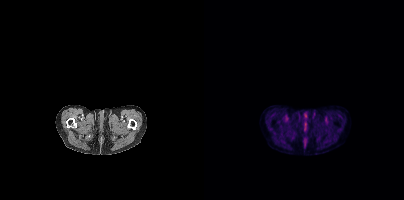
Paired axial CT (left) and PSMA PET (right), 18F-PSMA tracer. Slice 36 of 389. Negative for PSMA-avid disease on this slice.